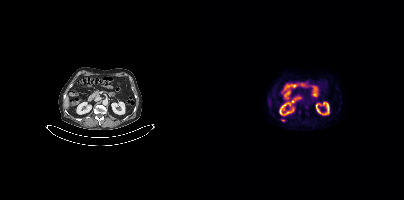
Paired axial CT (left) and PSMA PET (right), 18F-PSMA tracer. Acquired on Siemens Biograph mCT Flow 20. Slice position z = 38 mm. PET matrix 200×200, 4.1 mm in-plane voxel size. Coordinates are pixels of the whole 404×200 image, on the PET (right) panel. PSMA-avid tumor lesion bounding box (x0, y0)-(x1, y1): (281, 119)-(285, 121).